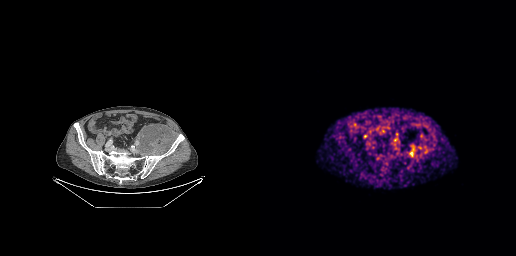
modality: PSMA PET/CT | tracer: 68Ga-PSMA | view: axial | PET matrix: 256×256
Coordinates are pixels of the whole 516×256 image, on the PET (right) panel. PSMA-avid tumor lesion bounding box (x0, y0)-(x1, y1): (407, 146)-(415, 157).